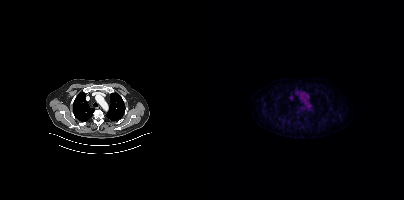
No tumor lesions annotated on this slice.